Technique: Two-panel axial: CT | PSMA PET, [18F]PSMA-1007 tracer. slice 222 of 397.
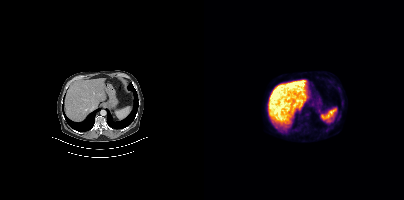
Findings: No tumor lesions annotated on this slice.